Technique: Paired axial CT (left) and PSMA PET (right), 18F-PSMA tracer. acquired on Siemens Biograph mCT Flow 20. slice 201 of 448.
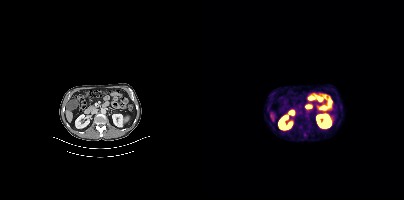
Findings: Coordinates are pixels of the whole 404×200 image, on the PET (right) panel. PSMA-avid tumor lesion bounding boxes (x0, y0)-(x1, y1): (300, 115)-(311, 127); (302, 132)-(307, 138); (300, 123)-(302, 127).